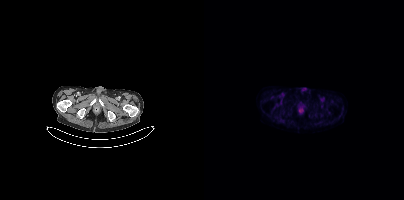
{"modality":"PSMA PET/CT","view":"axial","tracer":"[18F]PSMA-1007","image_size":[404,200],"boxes_on":"pet_panel","coord_format":"x0,y0,x1,y1","psma_avid_lesions":false}